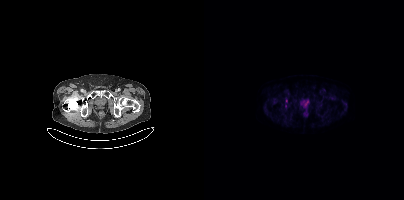
Findings: Coordinates are pixels of the whole 404×200 image, on the PET (right) panel. Small PSMA-avid focus (2 to 4 PET voxels across) near (center x, center y): (285, 105).
Technique: Paired axial CT (left) and PSMA PET (right), [18F]PSMA-1007 tracer. acquired on Siemens Biograph mCT Flow 20. slice 59 of 419.